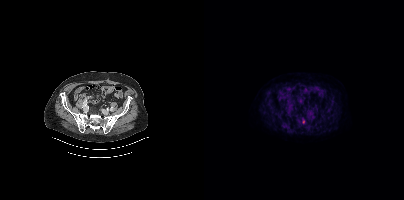
Coordinates are pixels of the whole 404×200 image, on the PET (right) panel. PSMA-avid tumor lesion bounding boxes:
| # | x0 | y0 | x1 | y1 |
|---|---|---|---|---|
| 1 | 302 | 119 | 304 | 123 |
Left: CT. Right: PSMA PET, same axial level, 18F tracer. PET matrix 200×200, 4.1 mm in-plane voxel size.